- Left: CT. Right: PSMA PET, same axial level, 18F-PSMA tracer
- PET matrix 200×200, 4.1 mm in-plane voxel size
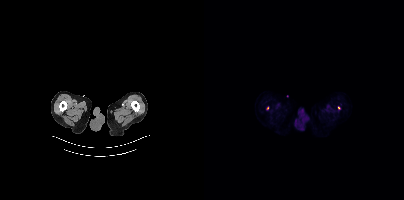
Findings: Coordinates are pixels of the whole 404×200 image, on the PET (right) panel. Small PSMA-avid foci (2 to 4 PET voxels across) near (center x, center y): (339, 107); (267, 108).